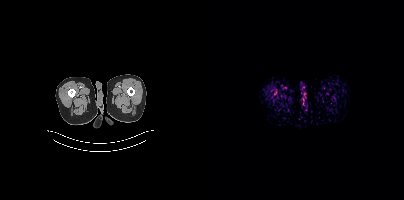
Technique: Paired axial CT (left) and PSMA PET (right), 18F-PSMA tracer. PET matrix 200×200, 4.1 mm in-plane voxel size.
Findings: No PSMA-avid tumor lesions on this slice.